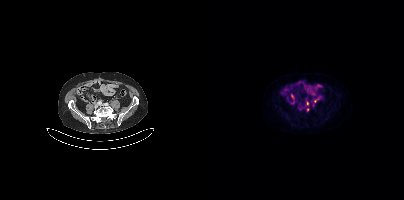
{"image_size":[404,200],"boxes_on":"pet_panel","coord_format":"x0,y0,x1,y1","partial":true,"lesion_bboxes":[],"small_foci_centers":[[315,101],[307,103]],"modality":"PSMA PET/CT","view":"axial","tracer":"[18F]PSMA-1007"}